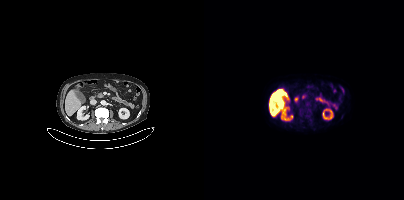
Paired axial CT (left) and PSMA PET (right), 18F-PSMA tracer. Acquired on Siemens Biograph mCT Flow 20. Slice 182 of 429. PET matrix 200×200, 4.1 mm in-plane voxel size. Negative for PSMA-avid disease on this slice.